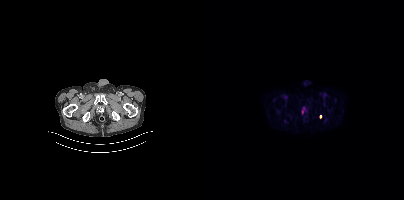
Coordinates are pixels of the whole 404×200 image, on the PET (right) panel. (showing 2 of 3 foci) Small PSMA-avid foci (2 to 4 PET voxels across) near (center x, center y): (320, 116) (302, 111). Two-panel axial: CT | PSMA PET, [18F]PSMA-1007 tracer.